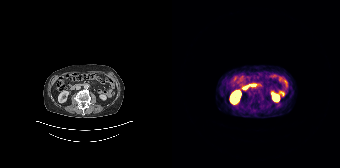
- Paired axial CT (left) and PSMA PET (right), 68Ga tracer
Findings: No PSMA-avid tumor lesions on this slice.